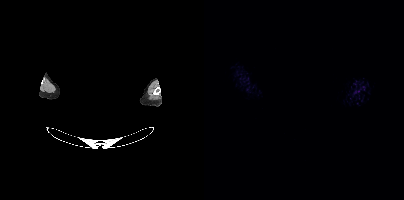
modality: PSMA PET/CT | tracer: [18F]PSMA-1007 | view: axial | PET matrix: 200×200 | de-identification: face masked with black rectangle
Negative for PSMA-avid disease on this slice.